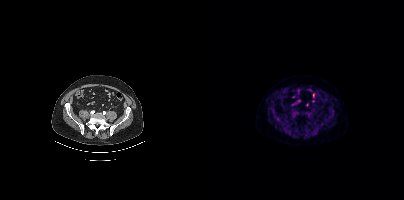
{"image_size":[404,200],"boxes_on":"pet_panel","coord_format":"x0,y0,x1,y1","psma_avid_lesions":false,"modality":"PSMA PET/CT","view":"axial","tracer":"18F-PSMA"}